Two-panel axial: CT | PSMA PET, 18F tracer. Acquired on Siemens Biograph mCT Flow 20. Slice position z = -624 mm.
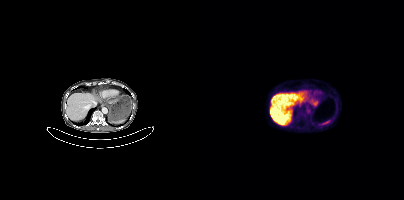
This slice has no annotated PSMA-avid lesion.